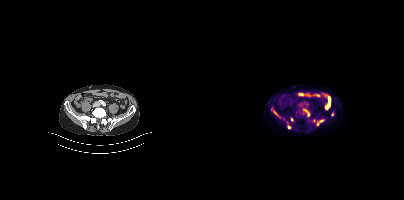
{"modality":"PSMA PET/CT","view":"axial","tracer":"18F","image_size":[404,200],"boxes_on":"pet_panel","coord_format":"x0,y0,x1,y1","partial":true,"lesion_bboxes":[[304,109,309,116]],"small_foci_centers":[[288,126],[332,114],[321,121],[317,124],[275,112],[291,119]]}